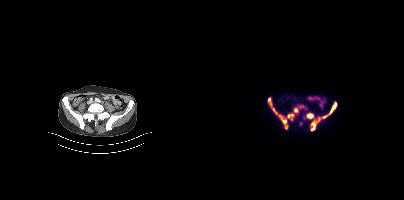
{"modality":"PSMA PET/CT","view":"axial","tracer":"18F-PSMA","image_size":[404,200],"boxes_on":"pet_panel","coord_format":"x0,y0,x1,y1","lesion_bboxes":[[268,97,303,129],[304,113,320,131],[322,101,337,118]],"small_foci_centers":[[300,123]]}